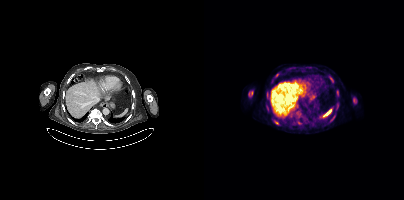
{"modality":"PSMA PET/CT","view":"axial","tracer":"18F","image_size":[404,200],"boxes_on":"pet_panel","coord_format":"x0,y0,x1,y1","lesion_bboxes":[[248,91,253,96],[266,106,269,111],[353,98,356,102],[274,120,278,124],[267,93,269,98],[332,115,335,119]],"small_foci_centers":[[276,74],[337,91],[337,104],[332,81]]}